Left: CT. Right: PSMA PET, same axial level, 18F-PSMA tracer. Slice 219 of 393. PET matrix 200×200, 4.1 mm in-plane voxel size.
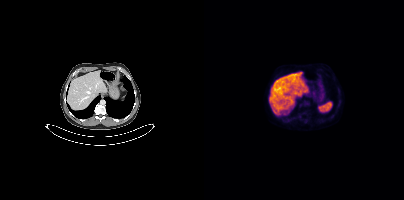
Negative for PSMA-avid disease on this slice.